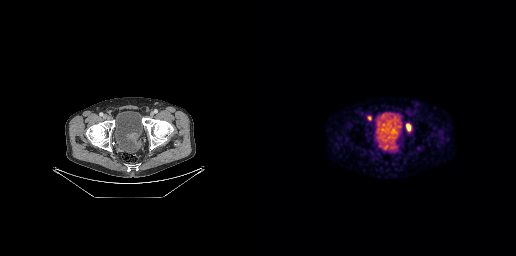
- Left: CT. Right: PSMA PET, same axial level, 68Ga-PSMA tracer
- acquired on GE Discovery 690
- PET matrix 256×256, 2.7 mm in-plane voxel size
Findings: Coordinates are pixels of the whole 516×256 image, on the PET (right) panel. PSMA-avid tumor lesion bounding boxes (x0,y0,x1,y1): [384,124,398,140], [406,123,411,131], [367,116,371,120].